- Paired axial CT (left) and PSMA PET (right), 18F tracer
- PET matrix 256×256, 2.7 mm in-plane voxel size
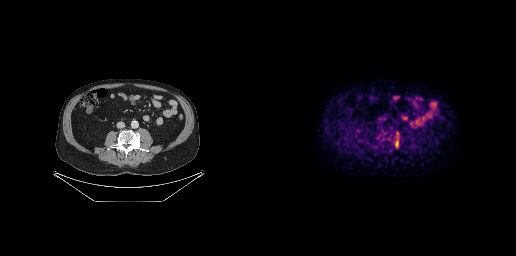
Findings: Coordinates are pixels of the whole 516×256 image, on the PET (right) panel. PSMA-avid tumor lesion bounding box (x1, y1, x2, y2): x1=395 y1=132 x2=398 y2=148.